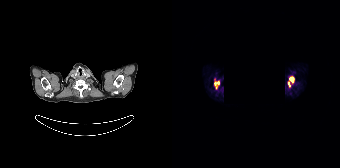
Left: CT. Right: PSMA PET, same axial level, [68Ga]Ga-PSMA-11 tracer. Slice position z = -268 mm. An anonymization step blacked out a rectangle in this scan. Coordinates are pixels of the whole 340×168 image, on the PET (right) panel. PSMA-avid tumor lesion bounding boxes (x0,y0,x1,y1): [289,77,293,82], [214,81,219,85]. Small PSMA-avid focus (2 to 4 PET voxels across) near (center x, center y): (288, 83).